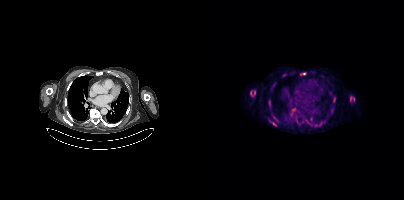
Findings: Coordinates are pixels of the whole 404×200 image, on the PET (right) panel. (showing 8 of 10 foci) PSMA-avid tumor lesion bounding boxes (x0, y0)-(x1, y1): (250, 90)-(255, 96); (350, 96)-(354, 101); (268, 100)-(270, 104); (272, 122)-(276, 125); (300, 73)-(305, 74). Small PSMA-avid foci (2 to 4 PET voxels across) near (center x, center y): (320, 123); (333, 96); (274, 117).
- Left: CT. Right: PSMA PET, same axial level, [18F]PSMA-1007 tracer